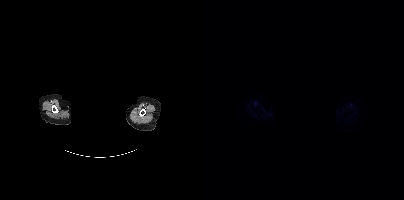
Negative for PSMA-avid disease on this slice. Head region blanked for anonymization (face removed). Left: CT. Right: PSMA PET, same axial level, [18F]PSMA-1007 tracer. Acquired on Siemens Biograph mCT Flow 20. PET matrix 200×200, 4.1 mm in-plane voxel size.